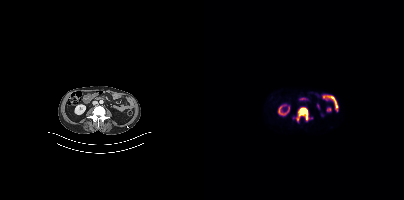
Coordinates are pixels of the whole 404×200 image, on the PET (right) panel. (showing 1 of 2 foci) PSMA-avid tumor lesion bounding box (x0, y0)-(x1, y1): (296, 107)-(309, 121).